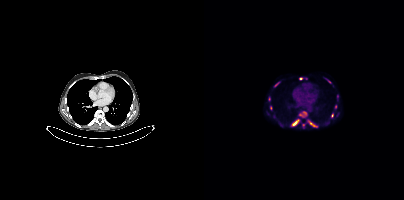
Technique: Left: CT. Right: PSMA PET, same axial level, 18F tracer. acquired on Siemens Biograph mCT Flow 20. PET matrix 200×200, 4.1 mm in-plane voxel size.
Findings: Coordinates are pixels of the whole 404×200 image, on the PET (right) panel. PSMA-avid tumor lesion bounding boxes (x1, y1, x2, y2): x1=291 y1=119 x2=299 y2=126 / x1=299 y1=112 x2=306 y2=117 / x1=308 y1=120 x2=313 y2=126. Small PSMA-avid foci (2 to 4 PET voxels across) near (center x, center y): (271, 107) / (300, 78) / (332, 115) / (328, 81) / (276, 84) / (269, 99) / (335, 106) / (303, 124).